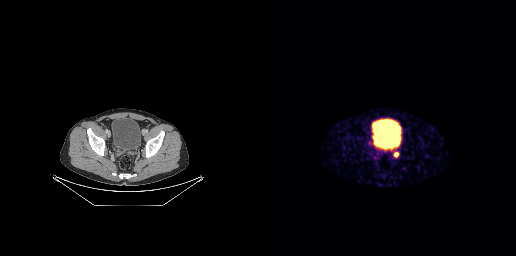
Coordinates are pixels of the whole 516×256 image, on the PET (right) panel. (showing 2 of 3 foci) Small PSMA-avid foci (2 to 4 PET voxels across) near (center x, center y): (396, 154); (382, 145).